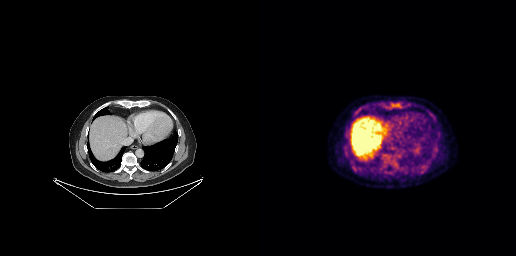
- Paired axial CT (left) and PSMA PET (right), [18F]PSMA-1007 tracer
- acquired on GE Discovery 690
Findings: Coordinates are pixels of the whole 516×256 image, on the PET (right) panel. PSMA-avid tumor lesion bounding box (x0, y0)-(x1, y1): (391, 103)-(399, 107).